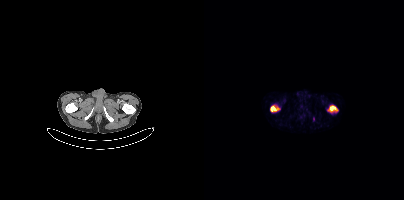
Findings: Coordinates are pixels of the whole 404×200 image, on the PET (right) panel. PSMA-avid tumor lesion bounding boxes (x0, y0)-(x1, y1): (329, 105)-(337, 111) | (271, 106)-(279, 111).
Technique: Left: CT. Right: PSMA PET, same axial level, 68Ga-PSMA tracer. acquired on Siemens Biograph mCT Flow 20. slice 26 of 393. PET matrix 200×200, 4.1 mm in-plane voxel size.